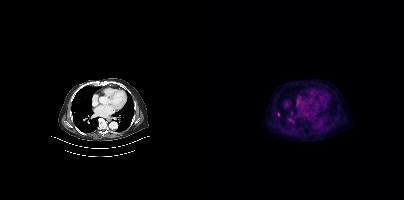
Findings: Coordinates are pixels of the whole 404×200 image, on the PET (right) panel. Small PSMA-avid foci (2 to 4 PET voxels across) near (center x, center y): (278, 114); (289, 119).
- Paired axial CT (left) and PSMA PET (right), 18F tracer
- acquired on Siemens Biograph mCT Flow 20